Technique: Paired axial CT (left) and PSMA PET (right), [18F]PSMA-1007 tracer. slice position z = -259 mm. PET matrix 200×200, 4.1 mm in-plane voxel size.
Note: Part of this slice was blanked for de-identification.
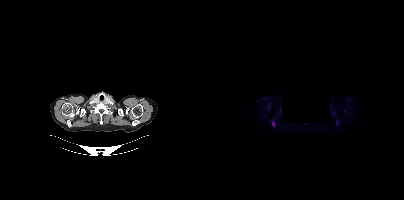
Findings: Coordinates are pixels of the whole 404×200 image, on the PET (right) panel. PSMA-avid tumor lesion bounding box (x0, y0)-(x1, y1): (272, 121)-(274, 126). Small PSMA-avid focus (2 to 4 PET voxels across) near (center x, center y): (337, 122).